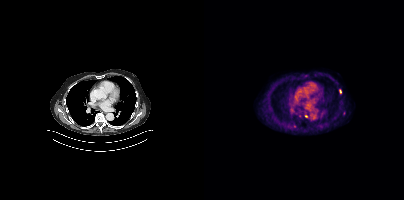
Coordinates are pixels of the whole 404×200 image, on the PET (right) panel. PSMA-avid tumor lesion bounding boxes (partial; 2 more foci not listed):
| # | x0 | y0 | x1 | y1 |
|---|---|---|---|---|
| 1 | 339 | 89 | 341 | 93 |
Small PSMA-avid focus (2 to 4 PET voxels across) near (center x, center y): (306, 116).
Left: CT. Right: PSMA PET, same axial level, 18F tracer. Acquired on Siemens Biograph mCT Flow 20. PET matrix 200×200, 4.1 mm in-plane voxel size.